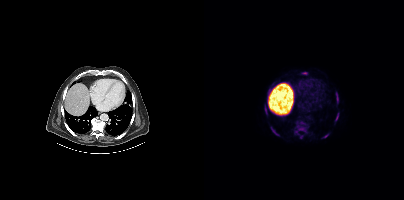
modality: PSMA PET/CT | tracer: 18F | view: axial | PET matrix: 200×200
Coordinates are pixels of the whole 404×200 image, on the PET (right) panel. PSMA-avid tumor lesion bounding boxes (x0,y0,x1,y1): [297,125,305,131], [271,127,279,135], [335,92,338,99], [335,113,338,120], [323,134,328,137]. Small PSMA-avid foci (2 to 4 PET voxels across) near (center x, center y): (266, 111), (302, 122), (296, 131), (301, 137).